Left: CT. Right: PSMA PET, same axial level, [18F]PSMA-1007 tracer. Acquired on Siemens Biograph mCT Flow 20. Slice position z = -440 mm. PET matrix 200×200, 4.1 mm in-plane voxel size.
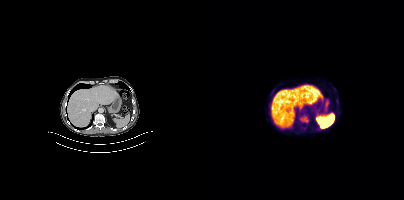
Coordinates are pixels of the whole 404×200 image, on the PET (right) panel. PSMA-avid tumor lesion bounding box (x1, y1, x2, y2): x1=300 y1=115 x2=307 y2=122.